- the face region was removed for patient privacy by blanking a rectangle over the head
- Left: CT. Right: PSMA PET, same axial level, [18F]PSMA-1007 tracer
- PET matrix 200×200, 4.1 mm in-plane voxel size
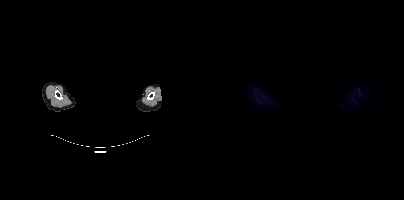
Findings: No tumor lesions annotated on this slice.